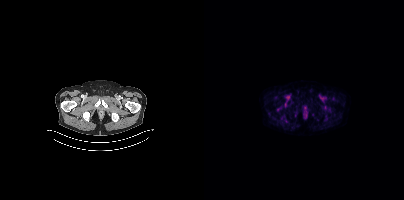
Coordinates are pixels of the whole 404×200 image, on the PET (right) panel. (showing 2 of 3 foci) PSMA-avid tumor lesion bounding boxes (x0,y0,x1,y1): [284,101,286,107], [277,107,281,110].